Left: CT. Right: PSMA PET, same axial level, 18F-PSMA tracer. Acquired on Siemens Biograph mCT Flow 20. Slice 72 of 427. PET matrix 200×200, 4.1 mm in-plane voxel size.
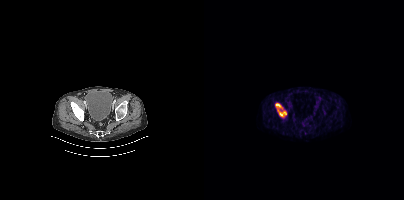
Coordinates are pixels of the whole 404×200 image, on the PET (right) panel. PSMA-avid tumor lesion bounding box (x0,y0,x1,y1): [275,103,286,116].